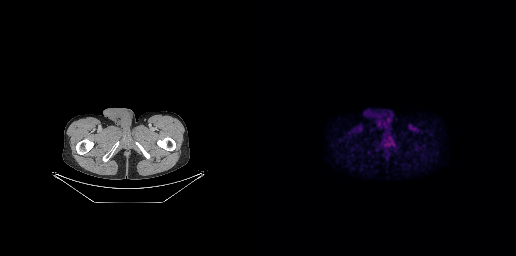
{"image_size":[516,256],"boxes_on":"pet_panel","coord_format":"x0,y0,x1,y1","psma_avid_lesions":false,"modality":"PSMA PET/CT","view":"axial","tracer":"18F-PSMA"}